Two-panel axial: CT | PSMA PET, 18F tracer. Slice position z = -580 mm. PET matrix 200×200, 4.1 mm in-plane voxel size.
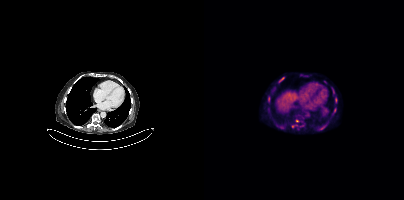
Coordinates are pixels of the whole 404×200 image, on the PET (right) panel. (showing 5 of 8 foci) PSMA-avid tumor lesion bounding boxes (x0,y0,x1,y1): [279,77,283,81], [335,98,336,102]. Small PSMA-avid foci (2 to 4 PET voxels across) near (center x, center y): (334, 110), (297, 120), (333, 91).